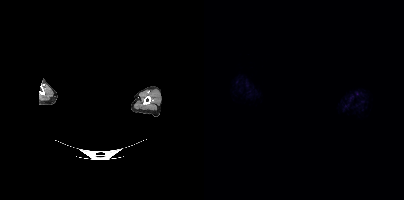
No tumor lesions annotated on this slice. Left: CT. Right: PSMA PET, same axial level, 18F tracer. A rectangle over the head was blacked out to remove identifiable facial features.